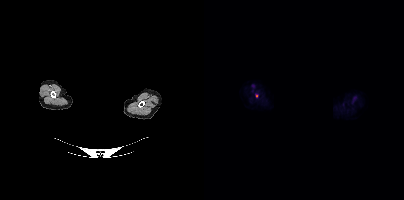
- the face region was removed for patient privacy by blanking a rectangle over the head
- Paired axial CT (left) and PSMA PET (right), 18F tracer
- acquired on Siemens Biograph mCT Flow 20
- slice 348 of 381
Findings: Coordinates are pixels of the whole 404×200 image, on the PET (right) panel. Small PSMA-avid focus (2 to 4 PET voxels across) near (center x, center y): (256, 95).